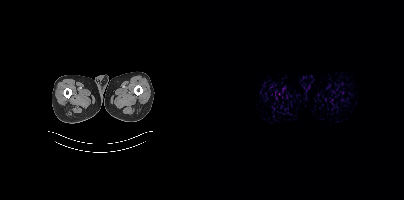
This slice has no annotated PSMA-avid lesion.